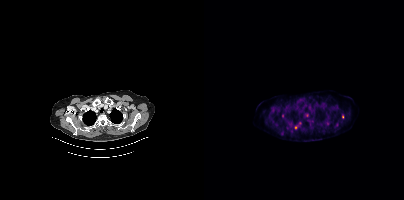
{"modality":"PSMA PET/CT","view":"axial","tracer":"18F-PSMA","image_size":[404,200],"boxes_on":"pet_panel","coord_format":"x0,y0,x1,y1","partial":true,"lesion_bboxes":[[342,114,343,118]],"small_foci_centers":[[300,123],[296,127]]}